- Paired axial CT (left) and PSMA PET (right), 18F-PSMA tracer
- slice position z = -1589 mm
- PET matrix 200×200, 4.1 mm in-plane voxel size
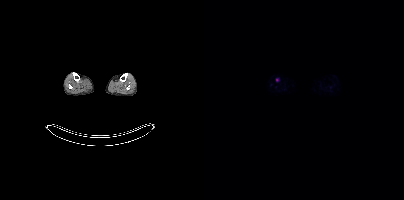
Findings: Coordinates are pixels of the whole 404×200 image, on the PET (right) panel. Small PSMA-avid focus (2 to 4 PET voxels across) near (center x, center y): (277, 80).